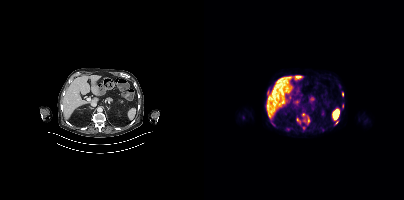
Findings: Coordinates are pixels of the whole 404×200 image, on the PET (right) panel. (showing 8 of 10 foci) Small PSMA-avid foci (2 to 4 PET voxels across) near (center x, center y): (342, 94); (342, 105); (304, 128); (268, 91); (308, 120); (303, 113); (297, 119); (288, 129).
- Paired axial CT (left) and PSMA PET (right), 18F tracer
- acquired on Siemens Biograph mCT Flow 20
- slice 188 of 401
- PET matrix 200×200, 4.1 mm in-plane voxel size